Technique: Paired axial CT (left) and PSMA PET (right), 18F-PSMA tracer. slice position z = -1246 mm. PET matrix 200×200, 4.1 mm in-plane voxel size.
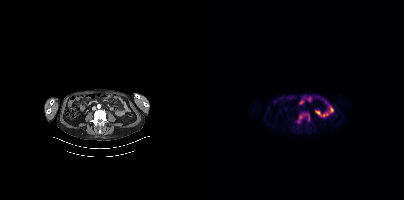
Findings: Coordinates are pixels of the whole 404×200 image, on the PET (right) panel. PSMA-avid tumor lesion bounding box (x0,y0,x1,y1): [296,112,310,123].